Paired axial CT (left) and PSMA PET (right), 18F-PSMA tracer. PET matrix 200×200, 4.1 mm in-plane voxel size.
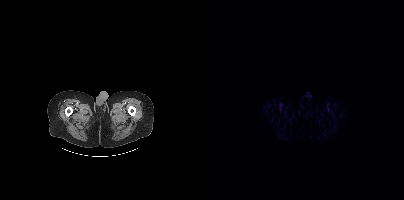
No PSMA-avid tumor lesions on this slice.